- Two-panel axial: CT | PSMA PET, 18F tracer
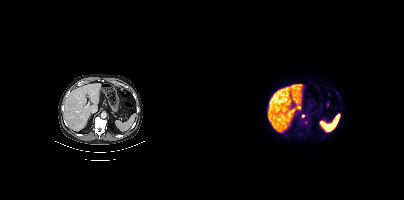
Findings: Coordinates are pixels of the whole 404×200 image, on the PET (right) panel. Small PSMA-avid focus (2 to 4 PET voxels across) near (center x, center y): (303, 116).